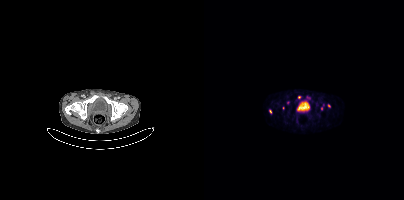
Findings: Coordinates are pixels of the whole 404×200 image, on the PET (right) panel. (showing 4 of 7 foci) Small PSMA-avid foci (2 to 4 PET voxels across) near (center x, center y): (270, 111); (329, 105); (298, 96); (321, 108).
- Left: CT. Right: PSMA PET, same axial level, 68Ga-PSMA tracer
- acquired on Siemens Biograph mCT Flow 20